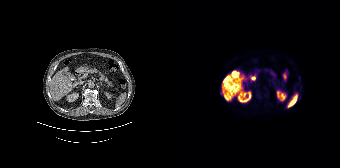
No tumor lesions annotated on this slice.